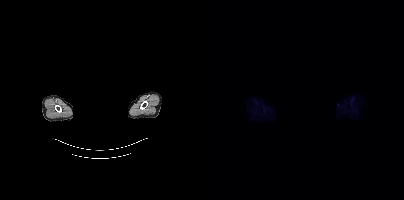
No tumor lesions annotated on this slice.
modality: PSMA PET/CT | tracer: 18F | view: axial | redaction: rectangular block over head set to black